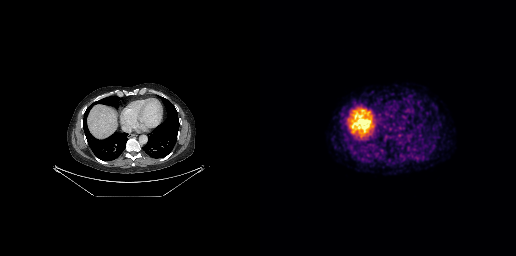
modality: PSMA PET/CT | tracer: 68Ga | view: axial | PET matrix: 256×256
No tumor lesions annotated on this slice.